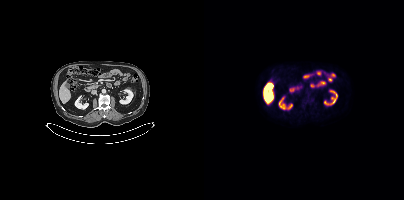
modality: PSMA PET/CT | tracer: [18F]PSMA-1007 | view: axial
Negative for PSMA-avid disease on this slice.